Facial anatomy redacted by setting a rectangular region of the head to black.
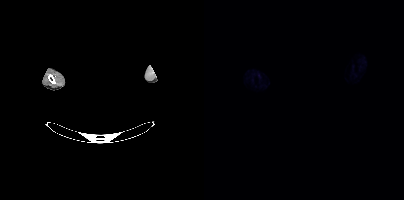
Negative for PSMA-avid disease on this slice.